- Two-panel axial: CT | PSMA PET, 68Ga tracer
- acquired on Siemens Biograph 64-4R TruePoint
- slice 32 of 165
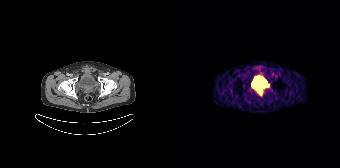
Findings: Coordinates are pixels of the whole 340×168 image, on the PET (right) panel. Small PSMA-avid foci (2 to 4 PET voxels across) near (center x, center y): (268, 85) / (256, 88) / (260, 93).